Left: CT. Right: PSMA PET, same axial level, 18F tracer. PET matrix 200×200, 4.1 mm in-plane voxel size.
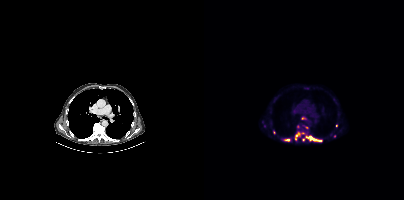
Coordinates are pixels of the whole 404×200 image, on the PET (right) panel. (showing 8 of 10 foci) PSMA-avid tumor lesion bounding boxes (x1, y1, x2, y2): x1=305 y1=135 x2=321 y2=141 / x1=295 y1=132 x2=303 y2=140 / x1=285 y1=139 x2=289 y2=141. Small PSMA-avid foci (2 to 4 PET voxels across) near (center x, center y): (303, 117) / (298, 125) / (336, 125) / (306, 127) / (334, 135).